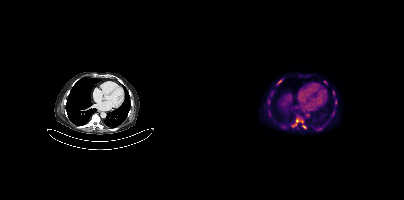
Technique: Left: CT. Right: PSMA PET, same axial level, [18F]PSMA-1007 tracer.
Findings: Coordinates are pixels of the whole 404×200 image, on the PET (right) panel. PSMA-avid tumor lesion bounding boxes (x1, y1, x2, y2): x1=292 y1=118 x2=299 y2=126; x1=277 y1=80 x2=281 y2=84. Small PSMA-avid foci (2 to 4 PET voxels across) near (center x, center y): (302, 121); (333, 92); (304, 126); (271, 94); (335, 102).